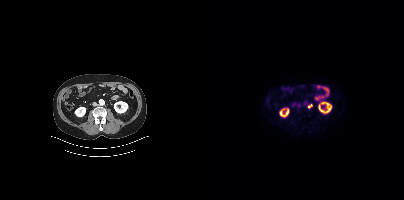
Technique: Paired axial CT (left) and PSMA PET (right), 18F-PSMA tracer. acquired on Siemens Biograph mCT Flow 20. PET matrix 200×200, 4.1 mm in-plane voxel size.
Findings: Coordinates are pixels of the whole 404×200 image, on the PET (right) panel. PSMA-avid tumor lesion bounding box (x0,y0,x1,y1): [308,104,312,108].